- Paired axial CT (left) and PSMA PET (right), 68Ga-PSMA tracer
- slice 30 of 409
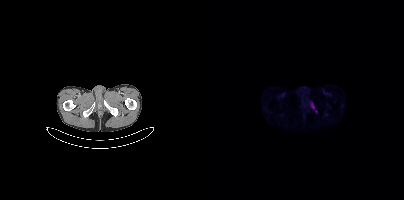
Findings: Coordinates are pixels of the whole 404×200 image, on the PET (right) panel. PSMA-avid tumor lesion bounding box (x0, y0)-(x1, y1): (311, 103)-(314, 108). Small PSMA-avid focus (2 to 4 PET voxels across) near (center x, center y): (315, 111).